- Left: CT. Right: PSMA PET, same axial level, 18F tracer
- slice 353 of 452
- PET matrix 200×200, 4.1 mm in-plane voxel size
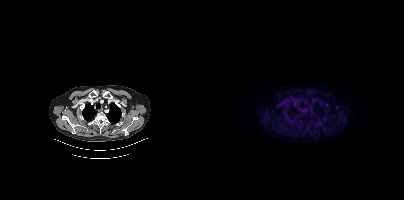
Findings: Negative for PSMA-avid disease on this slice.